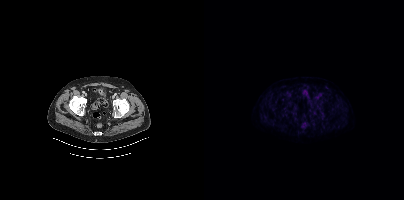
Coordinates are pixels of the whole 404×200 image, on the PET (right) panel. PSMA-avid tumor lesion bounding box (x1, y1, x2, y2): x1=317 y1=103 x2=321 y2=107. Small PSMA-avid focus (2 to 4 PET voxels across) near (center x, center y): (322, 112).